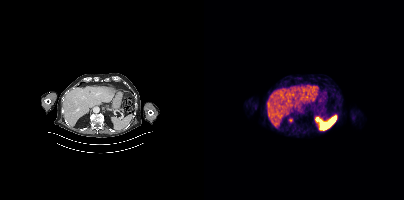
{"modality":"PSMA PET/CT","view":"axial","tracer":"[18F]PSMA-1007","image_size":[404,200],"boxes_on":"pet_panel","coord_format":"x0,y0,x1,y1","psma_avid_lesions":false}